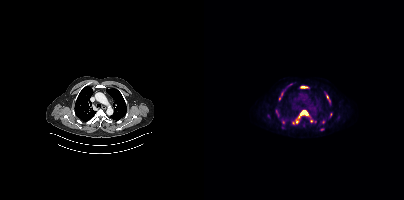
Coordinates are pixels of the whole 404×200 image, on the PET (right) panel. (showing 8 of 11 foci) PSMA-avid tumor lesion bounding boxes (x1, y1, x2, y2): x1=292 y1=110 x2=308 y2=124; x1=301 y1=86 x2=307 y2=87. Small PSMA-avid foci (2 to 4 PET voxels across) near (center x, center y): (322, 129); (327, 96); (279, 98); (330, 114); (329, 100); (311, 120).